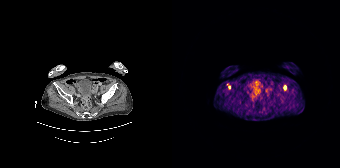
- Paired axial CT (left) and PSMA PET (right), [68Ga]Ga-PSMA-11 tracer
- acquired on Siemens Biograph 64-4R TruePoint
- PET matrix 168×168, 4.1 mm in-plane voxel size
Findings: Coordinates are pixels of the whole 340×168 image, on the PET (right) panel. (showing 2 of 3 foci) Small PSMA-avid foci (2 to 4 PET voxels across) near (center x, center y): (285, 87), (229, 87).